- Paired axial CT (left) and PSMA PET (right), [18F]PSMA-1007 tracer
- acquired on Siemens Biograph mCT Flow 20
- PET matrix 200×200, 4.1 mm in-plane voxel size
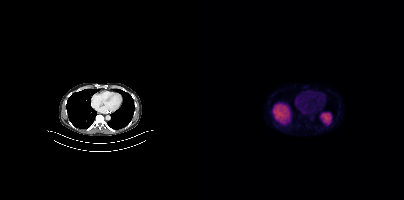
Findings: This slice has no annotated PSMA-avid lesion.